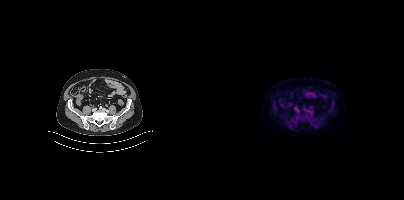
Findings: Coordinates are pixels of the whole 404×200 image, on the PET (right) panel. PSMA-avid tumor lesion bounding box (x0, y0)-(x1, y1): (294, 107)-(298, 110).
- Paired axial CT (left) and PSMA PET (right), [18F]PSMA-1007 tracer